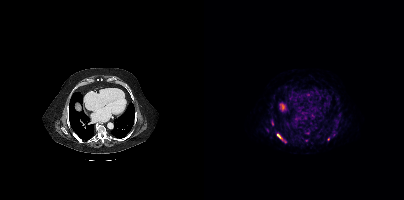
Left: CT. Right: PSMA PET, same axial level, 68Ga tracer. PET matrix 200×200, 4.1 mm in-plane voxel size. Coordinates are pixels of the whole 404×200 image, on the PET (right) panel. (showing 3 of 4 foci) PSMA-avid tumor lesion bounding box (x1, y1, x2, y2): x1=277 y1=133 x2=282 y2=140. Small PSMA-avid foci (2 to 4 PET voxels across) near (center x, center y): (328, 139); (285, 141).